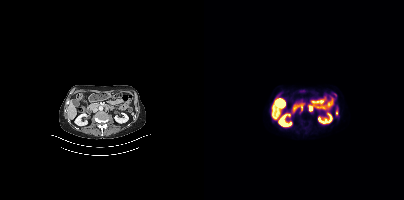
Coordinates are pixels of the whole 404×200 image, on the PET (right) panel. PSMA-avid tumor lesion bounding box (x1, y1, x2, y2): x1=300 y1=108 x2=303 y2=112. Small PSMA-avid focus (2 to 4 PET voxels across) near (center x, center y): (311, 108). Paired axial CT (left) and PSMA PET (right), [18F]PSMA-1007 tracer. Acquired on Siemens Biograph mCT Flow 20. Slice 178 of 401.